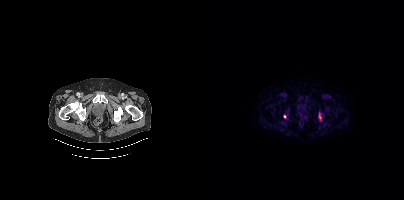
Two-panel axial: CT | PSMA PET, 18F tracer. PET matrix 200×200, 4.1 mm in-plane voxel size.
Coordinates are pixels of the whole 404×200 image, on the PET (right) panel. PSMA-avid tumor lesion bounding boxes:
| # | x0 | y0 | x1 | y1 |
|---|---|---|---|---|
| 1 | 319 | 113 | 321 | 120 |
Small PSMA-avid focus (2 to 4 PET voxels across) near (center x, center y): (284, 116).